modality: PSMA PET/CT | tracer: 18F | view: axial
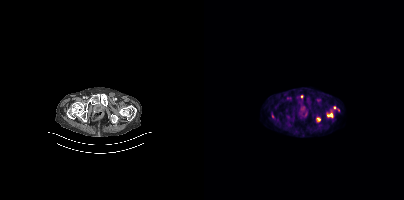
Coordinates are pixels of the whole 404×200 image, on the PET (right) panel. PSMA-avid tumor lesion bounding box (x0, y0)-(x1, y1): (272, 114)-(274, 118). Small PSMA-avid focus (2 to 4 PET voxels across) near (center x, center y): (334, 107).